Left: CT. Right: PSMA PET, same axial level, [18F]PSMA-1007 tracer. Acquired on Siemens Biograph mCT Flow 20. PET matrix 200×200, 4.1 mm in-plane voxel size.
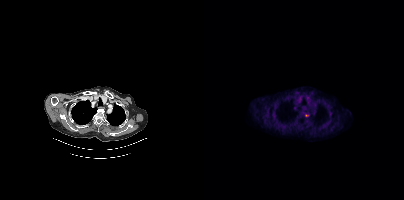
Coordinates are pixels of the whole 404×200 image, on the PET (right) panel. Small PSMA-avid focus (2 to 4 PET voxels across) near (center x, center y): (306, 115).